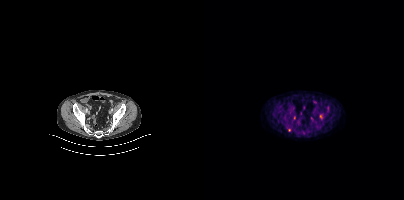
- Left: CT. Right: PSMA PET, same axial level, [18F]PSMA-1007 tracer
- PET matrix 200×200, 4.1 mm in-plane voxel size
Findings: Coordinates are pixels of the whole 404×200 image, on the PET (right) panel. (showing 1 of 2 foci) Small PSMA-avid focus (2 to 4 PET voxels across) near (center x, center y): (320, 116).